- Two-panel axial: CT | PSMA PET, [68Ga]Ga-PSMA-11 tracer
- PET matrix 168×168, 4.1 mm in-plane voxel size
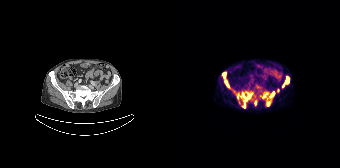
Findings: Coordinates are pixels of the whole 340×168 image, on the PET (right) panel. (showing 10 of 14 foci) PSMA-avid tumor lesion bounding boxes (x0,y0,x1,y1): [222,72,229,87]; [242,93,252,102]; [270,92,274,97]; [285,77,288,82]; [237,94,238,98]. Small PSMA-avid foci (2 to 4 PET voxels across) near (center x, center y): (268, 103); (255, 102); (264, 96); (243, 106); (240, 96).